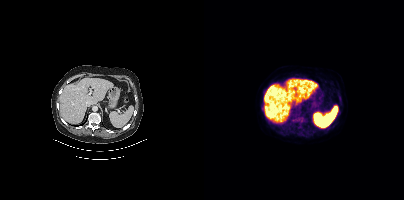
Findings: No PSMA-avid tumor lesions on this slice.
Technique: Paired axial CT (left) and PSMA PET (right), 18F-PSMA tracer. slice position z = -506 mm. PET matrix 200×200, 4.1 mm in-plane voxel size.